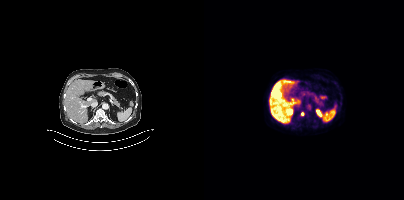
{"image_size":[404,200],"boxes_on":"pet_panel","coord_format":"x0,y0,x1,y1","lesion_bboxes":[],"small_foci_centers":[[302,114]],"modality":"PSMA PET/CT","view":"axial","tracer":"[18F]PSMA-1007"}